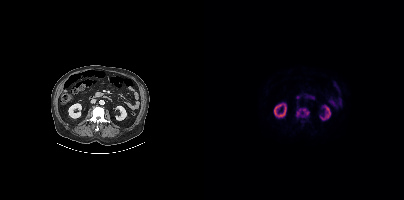
{"modality":"PSMA PET/CT","view":"axial","tracer":"18F","image_size":[404,200],"boxes_on":"pet_panel","coord_format":"x0,y0,x1,y1","lesion_bboxes":[[296,108,309,117]]}